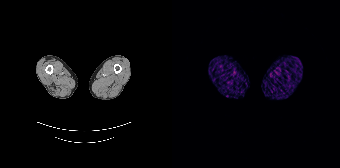
modality: PSMA PET/CT | tracer: 68Ga-PSMA | view: axial
No tumor lesions annotated on this slice.